- Paired axial CT (left) and PSMA PET (right), [68Ga]Ga-PSMA-11 tracer
- acquired on Siemens Biograph 64-4R TruePoint
- PET matrix 168×168, 4.1 mm in-plane voxel size
- the face region was removed for patient privacy by blanking a rectangle over the head
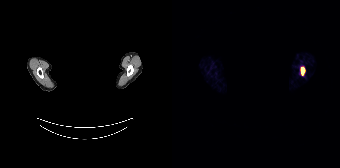
Findings: Coordinates are pixels of the whole 340×168 image, on the PET (right) panel. PSMA-avid tumor lesion bounding box (x0,y0,x1,y1): [301,68,304,74].